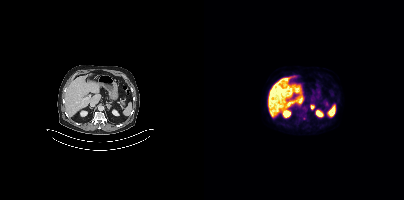
Findings: Coordinates are pixels of the whole 404×200 image, on the PET (right) panel. PSMA-avid tumor lesion bounding box (x0, y0)-(x1, y1): (310, 104)-(314, 109). Small PSMA-avid focus (2 to 4 PET voxels across) near (center x, center y): (304, 118).
- Paired axial CT (left) and PSMA PET (right), [18F]PSMA-1007 tracer